Two-panel axial: CT | PSMA PET, 18F tracer. Acquired on Siemens Biograph mCT Flow 20. PET matrix 200×200, 4.1 mm in-plane voxel size.
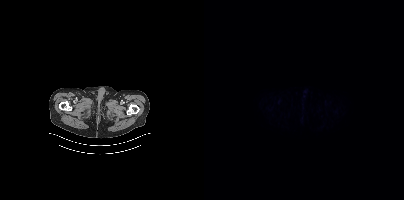
No tumor lesions annotated on this slice.